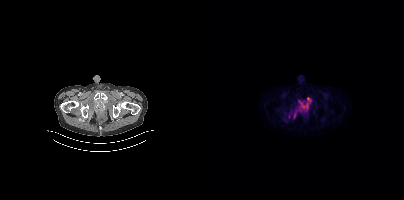
{"modality":"PSMA PET/CT","view":"axial","tracer":"18F","image_size":[404,200],"boxes_on":"pet_panel","coord_format":"x0,y0,x1,y1","lesion_bboxes":[[295,97,311,112],[293,114,296,118],[289,110,291,114]]}